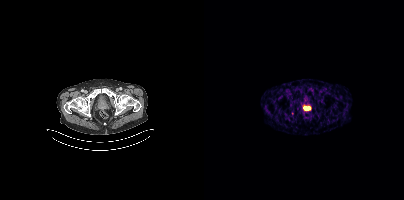
{"modality":"PSMA PET/CT","view":"axial","tracer":"68Ga","image_size":[404,200],"boxes_on":"pet_panel","coord_format":"x0,y0,x1,y1","lesion_bboxes":[[304,106,310,110]]}